Two-panel axial: CT | PSMA PET, 18F-PSMA tracer.
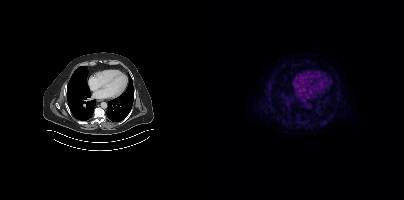
Negative for PSMA-avid disease on this slice.